Technique: Paired axial CT (left) and PSMA PET (right), 18F-PSMA tracer.
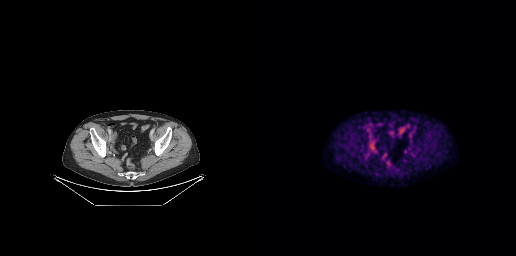
Findings: Coordinates are pixels of the whole 516×256 image, on the PET (right) panel. Small PSMA-avid focus (2 to 4 PET voxels across) near (center x, center y): (405, 151).